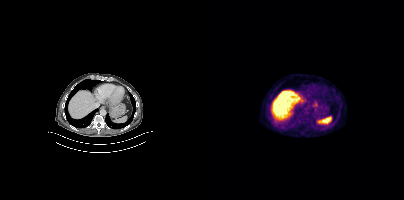
- Two-panel axial: CT | PSMA PET, 18F tracer
- acquired on Siemens Biograph mCT Flow 20
- PET matrix 200×200, 4.1 mm in-plane voxel size
Findings: No PSMA-avid tumor lesions on this slice.